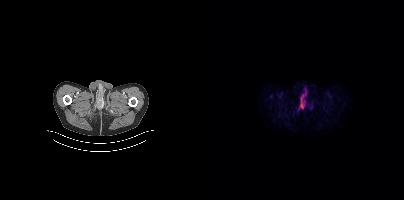
Coordinates are pixels of the whole 404×200 image, on the PET (right) panel. PSMA-avid tumor lesion bounding box (x1, y1, x2, y2): x1=299 y1=87 x2=307 y2=108.